Paired axial CT (left) and PSMA PET (right), 18F tracer. Slice 256 of 395. PET matrix 200×200, 4.1 mm in-plane voxel size.
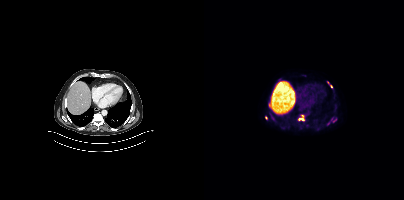
Coordinates are pixels of the whole 404×200 image, on the PET (right) panel. PSMA-avid tumor lesion bounding boxes (partial; 2 more foci not listed):
| # | x0 | y0 | x1 | y1 |
|---|---|---|---|---|
| 1 | 298 | 115 | 304 | 121 |
Small PSMA-avid foci (2 to 4 PET voxels across) near (center x, center y): (331, 86); (269, 105); (266, 117); (334, 120).